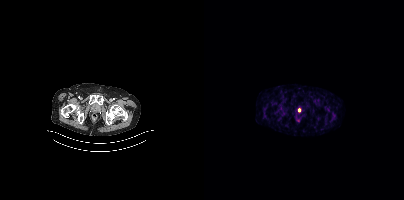
{"modality":"PSMA PET/CT","view":"axial","tracer":"68Ga","image_size":[404,200],"boxes_on":"pet_panel","coord_format":"x0,y0,x1,y1","psma_avid_lesions":false}